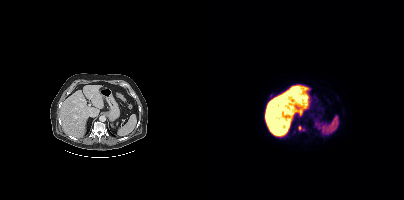
Left: CT. Right: PSMA PET, same axial level, 18F-PSMA tracer. PET matrix 200×200, 4.1 mm in-plane voxel size. Coordinates are pixels of the whole 404×200 image, on the PET (right) panel. Small PSMA-avid focus (2 to 4 PET voxels across) near (center x, center y): (300, 127).